modality: PSMA PET/CT | tracer: 18F | view: axial
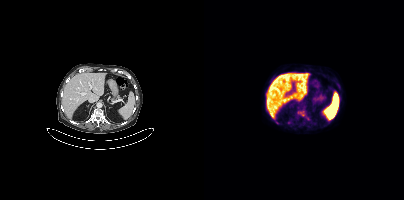
Coordinates are pixels of the whole 404×200 image, on the PET (right) panel. (showing 1 of 2 foci) PSMA-avid tumor lesion bounding box (x1, y1, x2, y2): x1=297 y1=111 x2=301 y2=114.